modality: PSMA PET/CT | tracer: 18F | view: axial
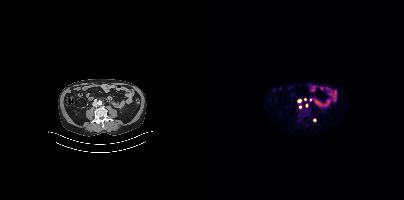
Coordinates are pixels of the whole 404×200 image, on the PET (right) panel. (showing 5 of 6 foci) Small PSMA-avid foci (2 to 4 PET voxels across) near (center x, center y): (299, 100); (310, 99); (300, 106); (314, 119); (306, 105).